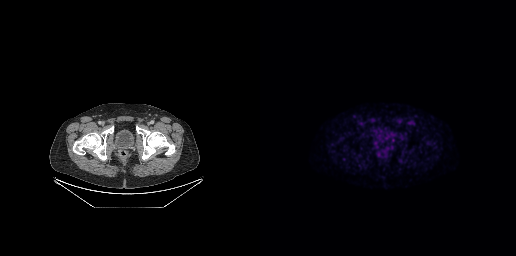
No PSMA-avid tumor lesions on this slice.